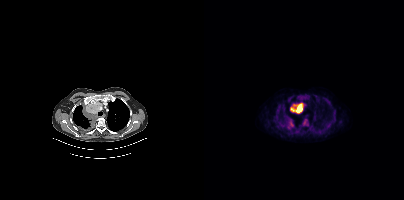
{"modality":"PSMA PET/CT","view":"axial","tracer":"[18F]PSMA-1007","image_size":[404,200],"boxes_on":"pet_panel","coord_format":"x0,y0,x1,y1","lesion_bboxes":[[290,103,303,113],[287,120,294,127],[302,119,308,125],[299,95,303,96]]}